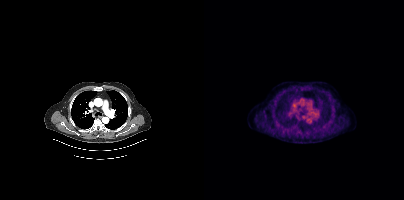
Paired axial CT (left) and PSMA PET (right), [18F]PSMA-1007 tracer. Acquired on Siemens Biograph mCT Flow 20. Negative for PSMA-avid disease on this slice.